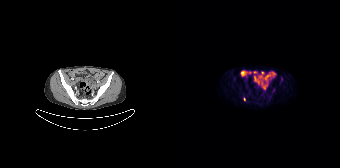
{"modality":"PSMA PET/CT","view":"axial","tracer":"[18F]PSMA-1007","image_size":[340,168],"boxes_on":"pet_panel","coord_format":"x0,y0,x1,y1","partial":true,"lesion_bboxes":[],"small_foci_centers":[[273,90],[244,99]]}